Technique: Paired axial CT (left) and PSMA PET (right), 18F-PSMA tracer. acquired on GE Discovery 690. slice position z = -402 mm. PET matrix 256×256, 2.7 mm in-plane voxel size.
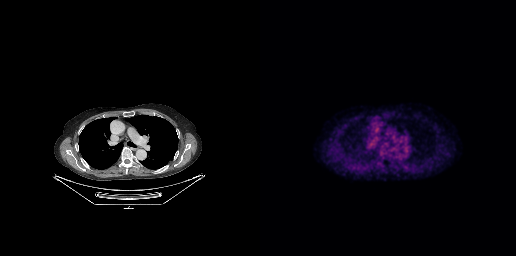
Findings: This slice has no annotated PSMA-avid lesion.